- Two-panel axial: CT | PSMA PET, 18F-PSMA tracer
- PET matrix 200×200, 4.1 mm in-plane voxel size
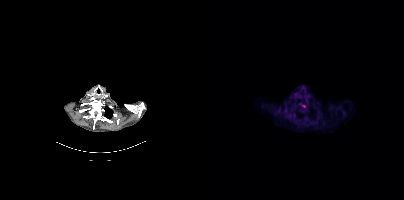
Findings: Coordinates are pixels of the whole 404×200 image, on the PET (right) panel. Small PSMA-avid focus (2 to 4 PET voxels across) near (center x, center y): (303, 106).